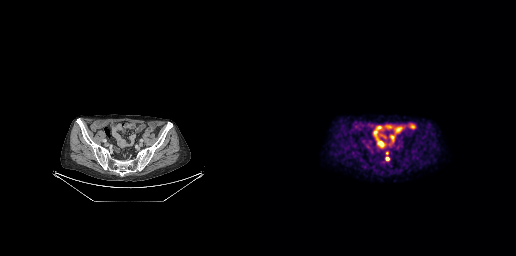
{"image_size":[516,256],"boxes_on":"pet_panel","coord_format":"x0,y0,x1,y1","lesion_bboxes":[],"small_foci_centers":[[387,152],[387,158]],"modality":"PSMA PET/CT","view":"axial","tracer":"[18F]PSMA-1007"}